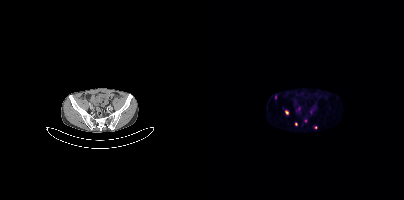
- Two-panel axial: CT | PSMA PET, 68Ga tracer
- slice 93 of 409
- PET matrix 200×200, 4.1 mm in-plane voxel size
Findings: Coordinates are pixels of the whole 404×200 image, on the PET (right) panel. (showing 5 of 6 foci) PSMA-avid tumor lesion bounding box (x0,y0,x1,y1): [285,110,288,114]. Small PSMA-avid foci (2 to 4 PET voxels across) near (center x, center y): (305, 120); (275, 97); (296, 124); (315, 127).